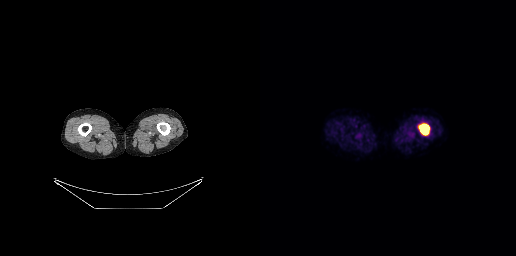
{"image_size":[516,256],"boxes_on":"pet_panel","coord_format":"x0,y0,x1,y1","lesion_bboxes":[[418,123,429,135]],"modality":"PSMA PET/CT","view":"axial","tracer":"18F-PSMA"}